Left: CT. Right: PSMA PET, same axial level, 18F tracer.
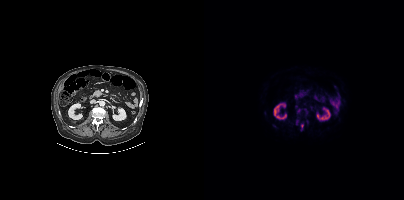
Coordinates are pixels of the whole 404×200 image, on the PET (right) panel. (showing 4 of 6 foci) PSMA-avid tumor lesion bounding boxes (x1, y1, x2, y2): x1=301 y1=123 x2=303 y2=130; x1=296 y1=120 x2=298 y2=124. Small PSMA-avid foci (2 to 4 PET voxels across) near (center x, center y): (298, 110); (306, 112).